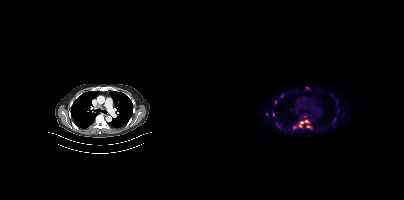
Findings: Coordinates are pixels of the whole 404×200 image, on the PET (right) panel. (showing 8 of 11 foci) PSMA-avid tumor lesion bounding boxes (x0, y0)-(x1, y1): (298, 120)-(309, 127); (306, 125)-(312, 128); (275, 100)-(276, 104). Small PSMA-avid foci (2 to 4 PET voxels across) near (center x, center y): (294, 127); (282, 96); (273, 114); (337, 111); (266, 114).
Technique: Two-panel axial: CT | PSMA PET, 18F tracer. acquired on Siemens Biograph mCT Flow 20. slice 295 of 413.